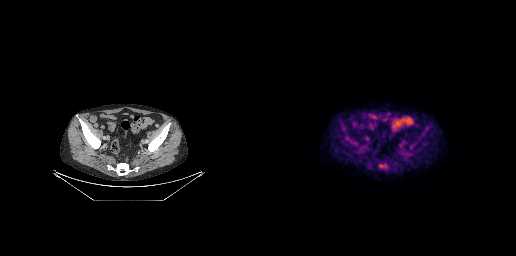
Two-panel axial: CT | PSMA PET, 18F-PSMA tracer. No PSMA-avid tumor lesions on this slice.